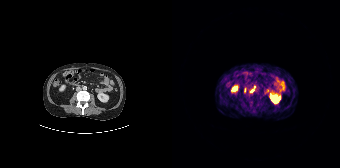
modality: PSMA PET/CT | tracer: 68Ga-PSMA | view: axial
Coordinates are pixels of the whole 340×168 image, on the PET (right) panel. (showing 1 of 3 foci) Small PSMA-avid focus (2 to 4 PET voxels across) near (center x, center y): (251, 90).